Left: CT. Right: PSMA PET, same axial level, 18F-PSMA tracer. Slice 222 of 413. PET matrix 200×200, 4.1 mm in-plane voxel size.
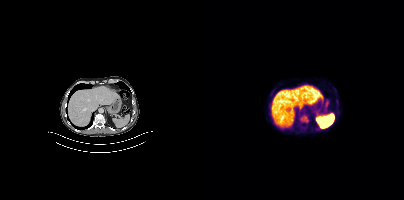
Coordinates are pixels of the whole 404×200 image, on the PET (right) panel. PSMA-avid tumor lesion bounding boxes:
| # | x0 | y0 | x1 | y1 |
|---|---|---|---|---|
| 1 | 300 | 115 | 307 | 122 |